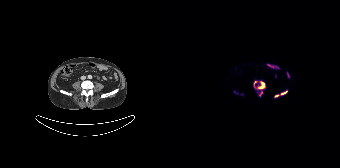
Two-panel axial: CT | PSMA PET, 18F-PSMA tracer. Slice 52 of 165.
Coordinates are pixels of the whole 340×168 image, on the PET (right) panel. PSMA-avid tumor lesion bounding boxes:
| # | x0 | y0 | x1 | y1 |
|---|---|---|---|---|
| 1 | 253 | 80 | 265 | 96 |
| 2 | 274 | 90 | 287 | 97 |